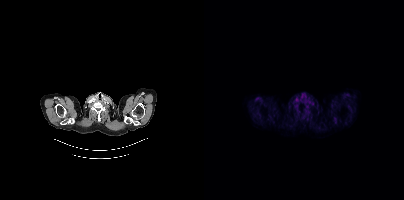
No tumor lesions annotated on this slice.